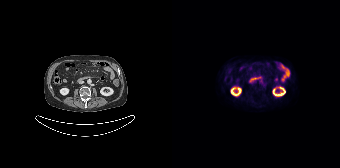
Findings: Negative for PSMA-avid disease on this slice.
Technique: Two-panel axial: CT | PSMA PET, [18F]PSMA-1007 tracer. slice position z = -1175 mm.